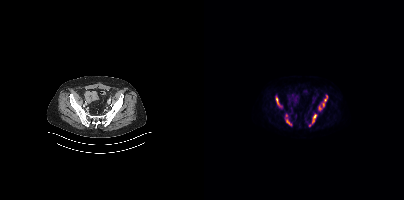
Coordinates are pixels of the whole 404×200 image, on the PET (right) panel. PSMA-avid tumor lesion bounding boxes (x0,y0,x1,y1): [322,95,327,106]; [276,96,278,104]; [312,115,316,121]; [286,119,291,124]. Small PSMA-avid foci (2 to 4 PET voxels across) near (center x, center y): (320, 107); (286, 115); (309, 125).